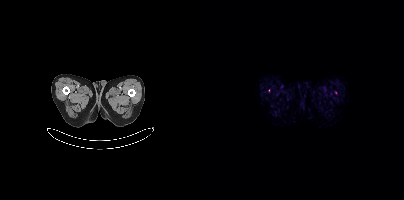
Only PSMA-avid lesion pieces thinner than 2 PET voxels on this slice (not listed).